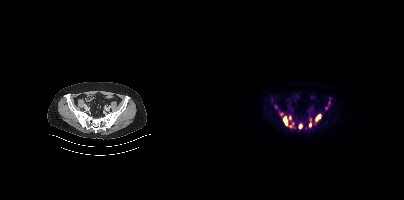
Coordinates are pixels of the whole 404×200 image, on the PET (right) panel. (showing 6 of 8 foci) PSMA-avid tumor lesion bounding boxes (x0, y0)-(x1, y1): (283, 116)-(287, 125) | (315, 114)-(320, 121) | (299, 124)-(302, 128). Small PSMA-avid foci (2 to 4 PET voxels across) near (center x, center y): (290, 117) | (310, 124) | (290, 126).